Paired axial CT (left) and PSMA PET (right), 68Ga-PSMA tracer. Acquired on Siemens Biograph 64-4R TruePoint. A rectangular region was set to black for de-identification.
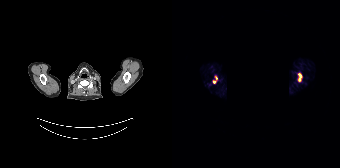
Coordinates are pixels of the whole 340×168 image, on the PET (right) panel. PSMA-avid tumor lesion bounding boxes (partial; 2 more foci not listed):
| # | x0 | y0 | x1 | y1 |
|---|---|---|---|---|
| 1 | 215 | 76 | 217 | 80 |
Small PSMA-avid foci (2 to 4 PET voxels across) near (center x, center y): (300, 75); (299, 79).